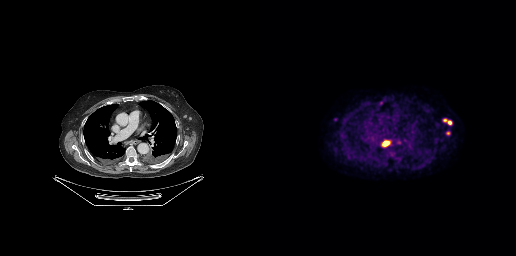
Coordinates are pixels of the whole 516×256 image, on the PET (right) panel. PSMA-avid tumor lesion bounding boxes (x1, y1, x2, y2): x1=382 y1=140 x2=390 y2=146; x1=443 y1=119 x2=452 y2=124. Small PSMA-avid foci (2 to 4 PET voxels across) near (center x, center y): (381, 102); (448, 133); (399, 142); (335, 119).
modality: PSMA PET/CT | tracer: 18F | view: axial | PET matrix: 256×256